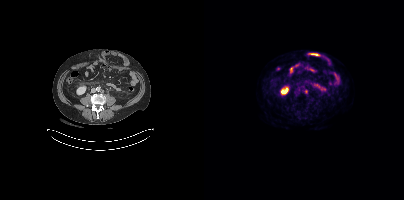
modality: PSMA PET/CT | tracer: 18F-PSMA | view: axial
Coordinates are pixels of the whole 404×200 image, on the PET (right) panel. PSMA-avid tumor lesion bounding box (x1, y1, x2, y2): x1=304 y1=89 x2=307 y2=93.